modality: PSMA PET/CT | tracer: [68Ga]Ga-PSMA-11 | view: axial | PET matrix: 168×168
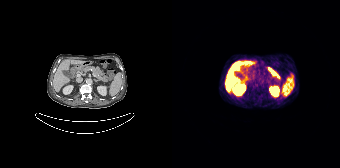
No tumor lesions annotated on this slice.